Two-panel axial: CT | PSMA PET, 18F-PSMA tracer.
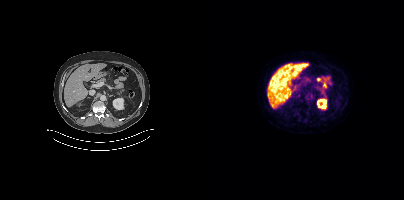
Coordinates are pixels of the whole 404×200 image, on the PET (right) panel. PSMA-avid tumor lesion bounding boxes:
| # | x0 | y0 | x1 | y1 |
|---|---|---|---|---|
| 1 | 309 | 94 | 314 | 99 |
Small PSMA-avid focus (2 to 4 PET voxels across) near (center x, center y): (300, 100).